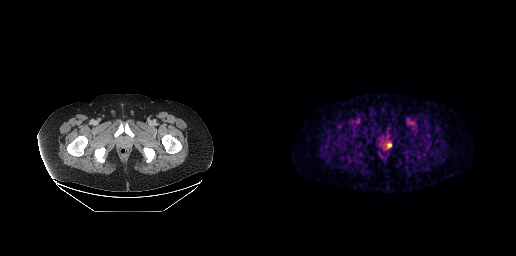
Technique: Two-panel axial: CT | PSMA PET, 18F tracer. acquired on GE Discovery 690. slice 46 of 263. PET matrix 256×256, 2.7 mm in-plane voxel size.
Findings: Coordinates are pixels of the whole 516×256 image, on the PET (right) panel. Small PSMA-avid focus (2 to 4 PET voxels across) near (center x, center y): (390, 144).